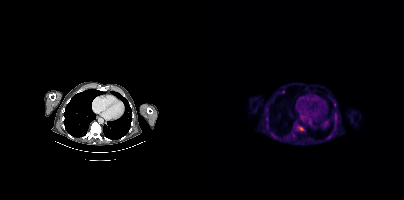
Coordinates are pixels of the whole 404×200 image, on the PET (right) panel. PSMA-avid tumor lesion bounding boxes:
| # | x0 | y0 | x1 | y1 |
|---|---|---|---|---|
| 1 | 298 | 126 | 304 | 130 |
Small PSMA-avid focus (2 to 4 PET voxels across) near (center x, center y): (335, 104).
Two-panel axial: CT | PSMA PET, 18F-PSMA tracer. Slice 235 of 403. PET matrix 200×200, 4.1 mm in-plane voxel size.